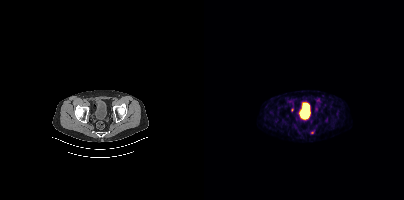
Coordinates are pixels of the whole 404×200 image, on the PET (right) panel. (showing 1 of 2 foci) Small PSMA-avid focus (2 to 4 PET voxels across) near (center x, center y): (292, 109). Left: CT. Right: PSMA PET, same axial level, [68Ga]Ga-PSMA-11 tracer. Slice position z = -1011 mm.